modality: PSMA PET/CT | tracer: [18F]PSMA-1007 | view: axial | PET matrix: 200×200
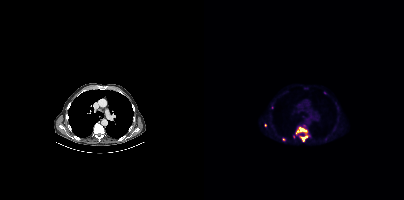
Coordinates are pixels of the whole 404×200 image, on the PET (right) panel. (showing 6 of 9 foci) PSMA-avid tumor lesion bounding boxes (x0, y0)-(x1, y1): (297, 127)-(307, 132) | (302, 135)-(307, 141). Small PSMA-avid foci (2 to 4 PET voxels across) near (center x, center y): (272, 107) | (324, 92) | (265, 125) | (283, 139).